Left: CT. Right: PSMA PET, same axial level, [18F]PSMA-1007 tracer. Acquired on Siemens Biograph mCT Flow 20.
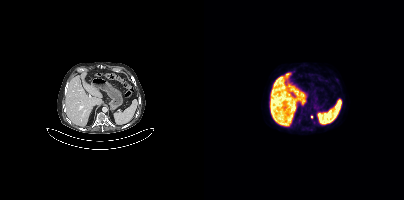
Coordinates are pixels of the whole 404×200 image, on the PET (right) panel. Small PSMA-avid focus (2 to 4 PET voxels across) near (center x, center y): (311, 117).